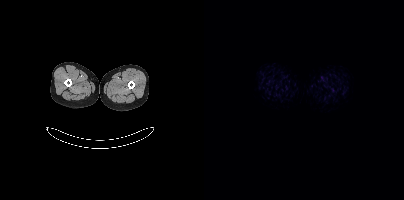
Negative for PSMA-avid disease on this slice.